Technique: Left: CT. Right: PSMA PET, same axial level, 18F-PSMA tracer. slice 84 of 403. PET matrix 200×200, 4.1 mm in-plane voxel size.
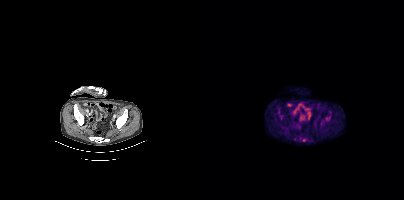
Findings: Coordinates are pixels of the whole 404×200 image, on the PET (right) panel. (showing 2 of 3 foci) PSMA-avid tumor lesion bounding box (x0,y0,x1,y1): [299,137,306,141]. Small PSMA-avid focus (2 to 4 PET voxels across) near (center x, center y): (294, 139).